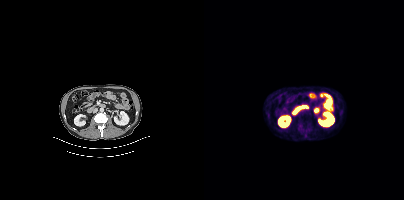
Coordinates are pixels of the whole 404×200 image, on the PET (right) panel. Small PSMA-avid foci (2 to 4 PET voxels across) near (center x, center y): (302, 122); (307, 123). Two-panel axial: CT | PSMA PET, 18F tracer.